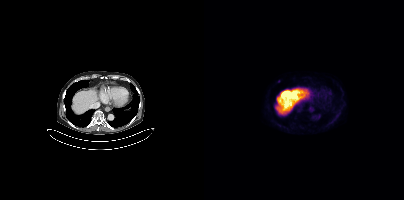
Only PSMA-avid lesion pieces thinner than 2 PET voxels on this slice (not listed).
modality: PSMA PET/CT | tracer: 18F | view: axial | PET matrix: 200×200